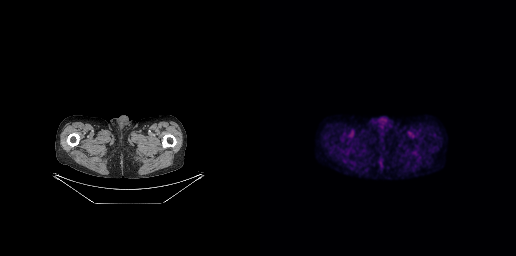
Two-panel axial: CT | PSMA PET, 18F tracer. Acquired on GE Discovery 690. No PSMA-avid tumor lesions on this slice.